Paired axial CT (left) and PSMA PET (right), 18F tracer. Acquired on Siemens Biograph mCT Flow 20. PET matrix 200×200, 4.1 mm in-plane voxel size.
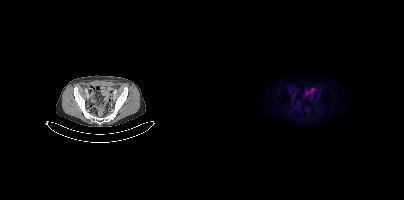
Negative for PSMA-avid disease on this slice.